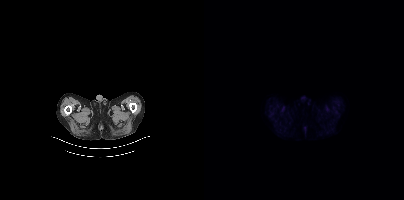
Paired axial CT (left) and PSMA PET (right), [18F]PSMA-1007 tracer. Slice position z = -1502 mm. PET matrix 200×200, 4.1 mm in-plane voxel size. No tumor lesions annotated on this slice.